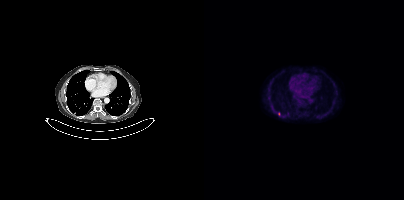
Coordinates are pixels of the whole 404×200 image, on the PET (right) panel. Small PSMA-avid focus (2 to 4 PET voxels across) near (center x, center y): (279, 113). Left: CT. Right: PSMA PET, same axial level, 18F-PSMA tracer. Slice position z = -1098 mm.